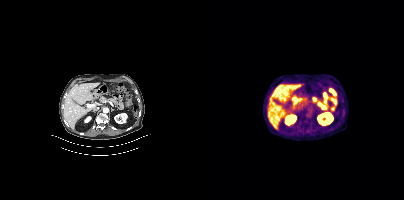
modality: PSMA PET/CT | tracer: 18F | view: axial
Negative for PSMA-avid disease on this slice.